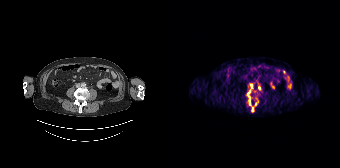
Coordinates are pixels of the whole 340×168 image, on the PET (right) panel. PSMA-avid tumor lesion bounding boxes (partial; 2 more foci not listed):
| # | x0 | y0 | x1 | y1 |
|---|---|---|---|---|
| 1 | 252 | 107 | 253 | 111 |
| 2 | 249 | 100 | 250 | 104 |
Small PSMA-avid foci (2 to 4 PET voxels across) near (center x, center y): (255, 104); (248, 92); (251, 85).
Left: CT. Right: PSMA PET, same axial level, 68Ga-PSMA tracer. Acquired on Siemens Biograph 64-4R TruePoint. PET matrix 168×168, 4.1 mm in-plane voxel size.